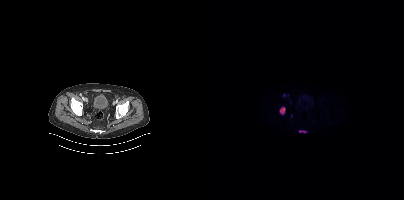
Coordinates are pixels of the whole 404×200 image, on the PET (right) panel. (showing 2 of 4 foci) PSMA-avid tumor lesion bounding boxes (x1, y1, x2, y2): x1=280 y1=107 x2=285 y2=114 / x1=299 y1=130 x2=306 y2=132.